- Paired axial CT (left) and PSMA PET (right), 18F-PSMA tracer
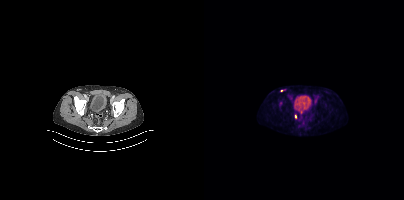
Findings: Coordinates are pixels of the whole 404×200 image, on the PET (right) panel. (showing 2 of 3 foci) Small PSMA-avid foci (2 to 4 PET voxels across) near (center x, center y): (295, 116); (283, 90).